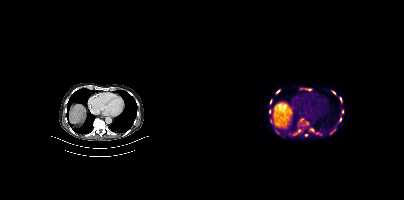
Coordinates are pixels of the whole 404×200 image, on the PET (right) panel. (showing 15 of 18 foci) PSMA-avid tumor lesion bounding boxes (x0, y0)-(x1, y1): (294, 129)-(301, 134) / (339, 97)-(342, 103) / (309, 128)-(314, 132) / (331, 90)-(336, 94) / (276, 89)-(280, 94) / (305, 121)-(308, 125) / (339, 117)-(341, 122) / (305, 89)-(311, 90) / (342, 109)-(343, 113) / (330, 129)-(335, 134). Small PSMA-avid foci (2 to 4 PET voxels across) near (center x, center y): (306, 135) / (270, 101) / (269, 111) / (276, 131) / (271, 122).